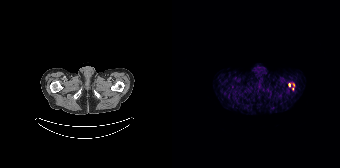
Technique: Left: CT. Right: PSMA PET, same axial level, 68Ga tracer. acquired on Siemens Biograph 64-4R TruePoint. PET matrix 168×168, 4.1 mm in-plane voxel size.
Findings: Coordinates are pixels of the whole 340×168 image, on the PET (right) panel. Small PSMA-avid focus (2 to 4 PET voxels across) near (center x, center y): (289, 85).